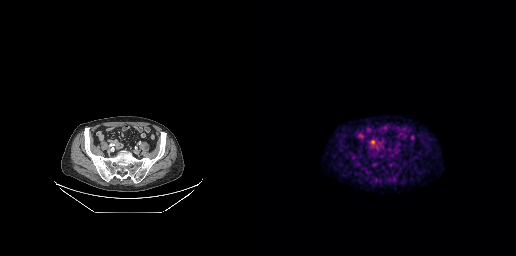
Findings: Coordinates are pixels of the whole 516×256 image, on the PET (right) panel. Small PSMA-avid focus (2 to 4 PET voxels across) near (center x, center y): (372, 141).
Technique: Paired axial CT (left) and PSMA PET (right), 68Ga-PSMA tracer. slice position z = -742 mm.